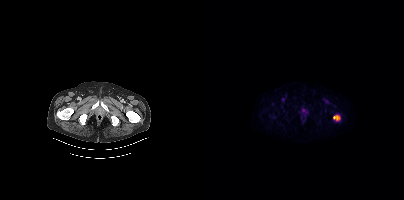
Coordinates are pixels of the whole 404×200 image, on the PET (right) panel. PSMA-avid tumor lesion bounding boxes:
| # | x0 | y0 | x1 | y1 |
|---|---|---|---|---|
| 1 | 333 | 115 | 339 | 119 |
Small PSMA-avid focus (2 to 4 PET voxels across) near (center x, center y): (283, 99).
Two-panel axial: CT | PSMA PET, 18F tracer. Acquired on Siemens Biograph mCT Flow 20.